Left: CT. Right: PSMA PET, same axial level, [18F]PSMA-1007 tracer. Acquired on Siemens Biograph mCT Flow 20. Slice 102 of 427.
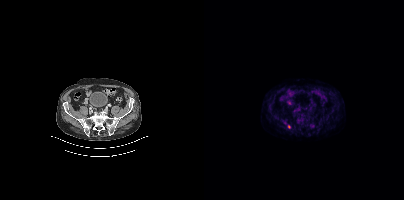
Coordinates are pixels of the whole 404×200 image, on the PET (right) panel. Small PSMA-avid focus (2 to 4 PET voxels across) near (center x, center y): (289, 126).